Two-panel axial: CT | PSMA PET, [18F]PSMA-1007 tracer. PET matrix 256×256, 2.7 mm in-plane voxel size.
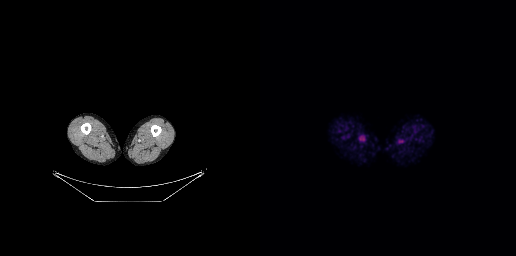
No tumor lesions annotated on this slice.